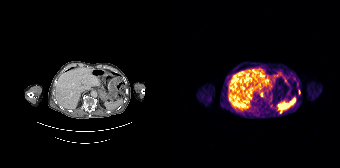
{"image_size":[340,168],"boxes_on":"pet_panel","coord_format":"x0,y0,x1,y1","partial":true,"lesion_bboxes":[],"small_foci_centers":[[281,112],[261,94]],"modality":"PSMA PET/CT","view":"axial","tracer":"[68Ga]Ga-PSMA-11"}